Left: CT. Right: PSMA PET, same axial level, 18F-PSMA tracer. Acquired on Siemens Biograph mCT Flow 20. PET matrix 200×200, 4.1 mm in-plane voxel size.
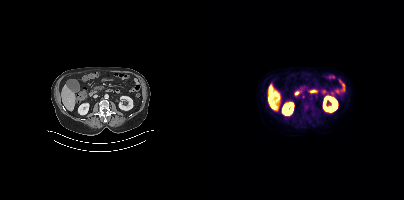
Coordinates are pixels of the whole 404×200 image, on the PET (right) panel. Small PSMA-avid focus (2 to 4 PET voxels across) near (center x, center y): (303, 96).